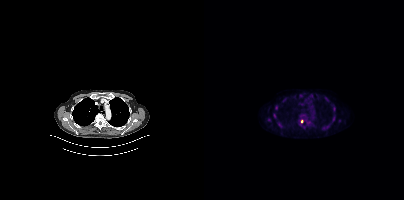
Findings: Coordinates are pixels of the whole 404×200 image, on the PET (right) panel. Small PSMA-avid foci (2 to 4 PET voxels across) near (center x, center y): (276, 107); (334, 108); (274, 115); (301, 121); (333, 118); (269, 119); (278, 124).
Technique: Paired axial CT (left) and PSMA PET (right), [18F]PSMA-1007 tracer. slice position z = -333 mm.